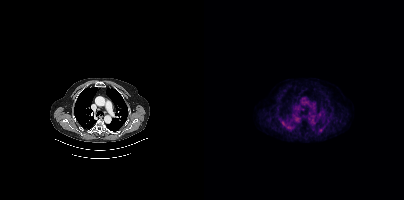
No tumor lesions annotated on this slice.